Paired axial CT (left) and PSMA PET (right), 68Ga tracer. Acquired on Siemens Biograph 64-4R TruePoint. Slice position z = -544 mm. PET matrix 168×168, 4.1 mm in-plane voxel size.
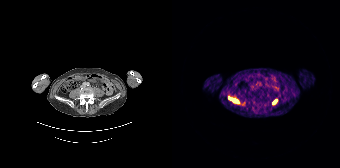
Coordinates are pixels of the whole 340×168 image, on the PET (right) panel. PSMA-avid tumor lesion bounding boxes:
| # | x0 | y0 | x1 | y1 |
|---|---|---|---|---|
| 1 | 228 | 96 | 239 | 103 |
| 2 | 272 | 99 | 277 | 104 |